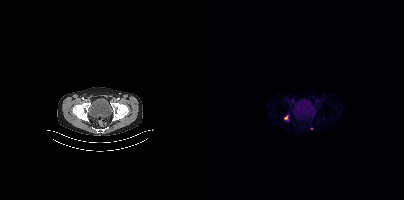
Coordinates are pixels of the whole 404×200 image, on the PET (right) panel. Small PSMA-avid foci (2 to 4 PET voxels across) near (center x, center y): (285, 117); (311, 128).